Left: CT. Right: PSMA PET, same axial level, [18F]PSMA-1007 tracer. Slice position z = -349 mm. PET matrix 200×200, 4.1 mm in-plane voxel size.
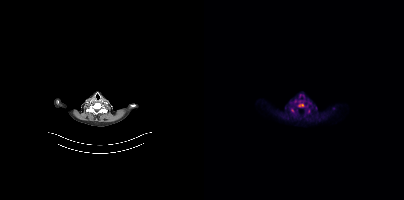
Coordinates are pixels of the whole 404×200 image, on the PET (right) panel. (showing 1 of 2 foci) PSMA-avid tumor lesion bounding box (x0,y0,x1,y1): [299,104,303,106].